Two-panel axial: CT | PSMA PET, [18F]PSMA-1007 tracer. PET matrix 200×200, 4.1 mm in-plane voxel size.
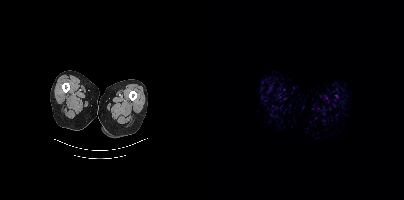
This slice has no annotated PSMA-avid lesion.